- Two-panel axial: CT | PSMA PET, 68Ga-PSMA tracer
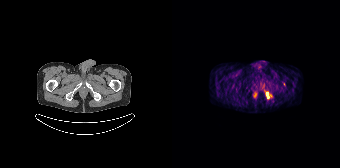
Findings: Coordinates are pixels of the whole 340×168 image, on the PET (right) panel. PSMA-avid tumor lesion bounding boxes (x1, y1, x2, y2): x1=266 y1=92 x2=272 y2=98 | x1=260 y1=84 x2=264 y2=88. Small PSMA-avid foci (2 to 4 PET voxels across) near (center x, center y): (284, 84) | (264, 89).